Left: CT. Right: PSMA PET, same axial level, 18F tracer. Acquired on Siemens Biograph mCT Flow 20. Slice 277 of 389. PET matrix 200×200, 4.1 mm in-plane voxel size.
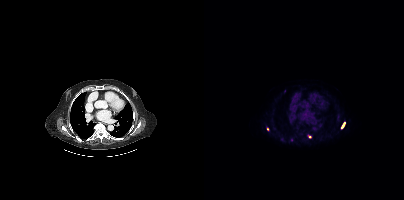
Coordinates are pixels of the whole 404×200 image, on the PET (right) panel. PSMA-avid tumor lesion bounding boxes (x1, y1, x2, y2): x1=341 y1=122 x2=345 y2=128 / x1=307 y1=135 x2=311 y2=138. Small PSMA-avid focus (2 to 4 PET voxels across) near (center x, center y): (268, 128).